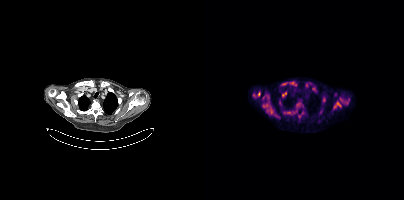
Findings: Coordinates are pixels of the whole 404×200 image, on the PET (right) panel. (showing 9 of 14 foci) PSMA-avid tumor lesion bounding boxes (x1, y1, x2, y2): x1=262 y1=105 x2=272 y2=114 | x1=281 y1=81 x2=293 y2=85 | x1=334 y1=101 x2=341 y2=108 | x1=285 y1=111 x2=290 y2=114 | x1=282 y1=92 x2=286 y2=95. Small PSMA-avid foci (2 to 4 PET voxels across) near (center x, center y): (310, 83) | (258, 94) | (299, 116) | (340, 99).
- Paired axial CT (left) and PSMA PET (right), 18F-PSMA tracer
- acquired on Siemens Biograph mCT Flow 20
- slice position z = 254 mm